- Paired axial CT (left) and PSMA PET (right), 18F tracer
- slice position z = -58 mm
- PET matrix 200×200, 4.1 mm in-plane voxel size
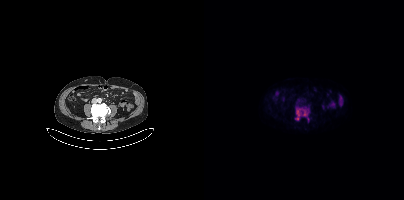
Findings: Coordinates are pixels of the whole 404×200 image, on the PET (right) panel. (showing 1 of 2 foci) PSMA-avid tumor lesion bounding box (x0, y0)-(x1, y1): (295, 107)-(309, 120).